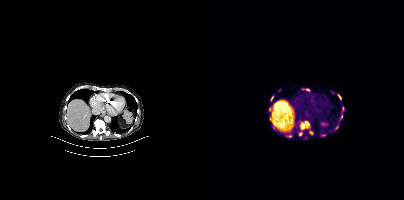
Coordinates are pixels of the whole 404×200 image, on the PET (right) panel. (showing 13 of 15 foci) PSMA-avid tumor lesion bounding boxes (x1, y1, x2, y2): x1=300 y1=121 x2=310 y2=129 | x1=337 y1=94 x2=341 y2=100 | x1=342 y1=106 x2=344 y2=111 | x1=272 y1=123 x2=275 y2=129 | x1=340 y1=114 x2=342 y2=119 | x1=309 y1=131 x2=313 y2=134 | x1=286 y1=135 x2=291 y2=137 | x1=305 y1=89 x2=309 y2=91. Small PSMA-avid foci (2 to 4 PET voxels across) near (center x, center y): (300, 133) | (336, 127) | (269, 109) | (332, 92) | (272, 96).